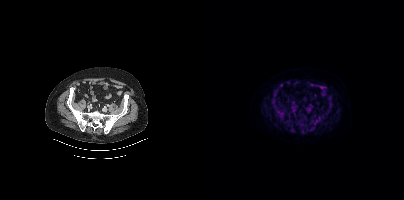
No tumor lesions annotated on this slice.